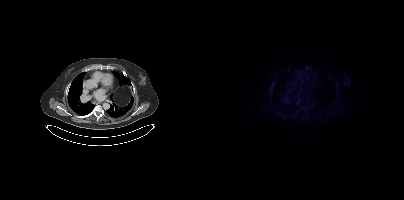
modality: PSMA PET/CT | tracer: 18F-PSMA | view: axial
No tumor lesions annotated on this slice.